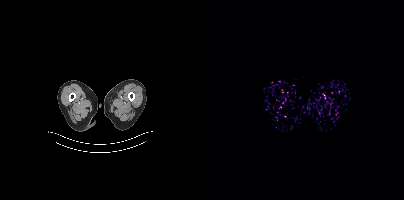
- Paired axial CT (left) and PSMA PET (right), [68Ga]Ga-PSMA-11 tracer
- acquired on Siemens Biograph mCT Flow 20
- slice position z = -1536 mm
- PET matrix 200×200, 4.1 mm in-plane voxel size
Findings: No PSMA-avid tumor lesions on this slice.